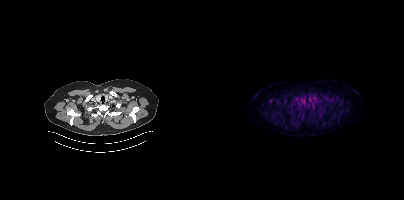
This slice has no annotated PSMA-avid lesion. Two-panel axial: CT | PSMA PET, 18F-PSMA tracer. Slice position z = -984 mm.